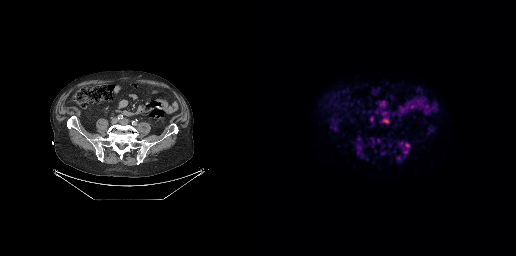
Findings: Coordinates are pixels of the whole 516×256 image, on the PET (right) panel. PSMA-avid tumor lesion bounding boxes (x0, y0)-(x1, y1): (405, 143)-(409, 148) / (403, 150)-(407, 153). Small PSMA-avid foci (2 to 4 PET voxels across) near (center x, center y): (401, 143) / (398, 158).
- Left: CT. Right: PSMA PET, same axial level, 18F-PSMA tracer
- acquired on GE Discovery 690